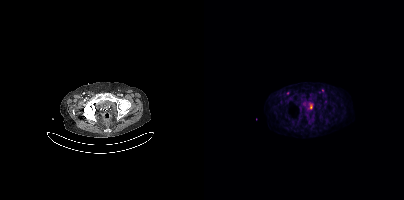
Coordinates are pixels of the whole 404×200 image, on the PET (right) panel. Small PSMA-avid foci (2 to 4 PET voxels across) near (center x, center y): (288, 93); (322, 90).